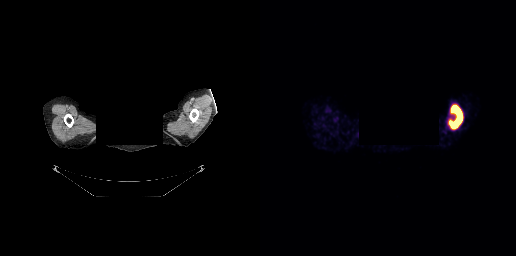
Coordinates are pixels of the whole 516×256 image, on the PET (right) panel. PSMA-avid tumor lesion bounding box (x1, y1, x2, y2): x1=448 y1=104 x2=463 y2=129.
modality: PSMA PET/CT | tracer: 68Ga-PSMA | view: axial | redaction: rectangular block over head set to black